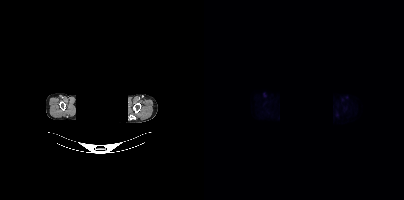
Findings: This slice has no annotated PSMA-avid lesion.
- any black rectangle over the head is a privacy mask, not anatomy
- Two-panel axial: CT | PSMA PET, 18F tracer
- slice position z = -806 mm
- PET matrix 200×200, 4.1 mm in-plane voxel size